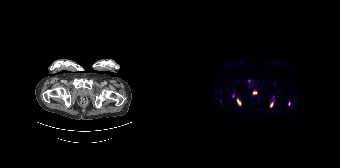
Coordinates are pixels of the whole 340×168 image, on the PET (right) panel. (showing 4 of 6 foci) PSMA-avid tumor lesion bounding boxes (x0,y0,x1,y1): [237,98,241,105]; [270,100,274,107]. Small PSMA-avid foci (2 to 4 PET voxels across) near (center x, center y): (233, 95); (289, 103). Two-panel axial: CT | PSMA PET, 18F tracer. PET matrix 168×168, 4.1 mm in-plane voxel size.